- Two-panel axial: CT | PSMA PET, [68Ga]Ga-PSMA-11 tracer
- slice 82 of 165
- PET matrix 168×168, 4.1 mm in-plane voxel size
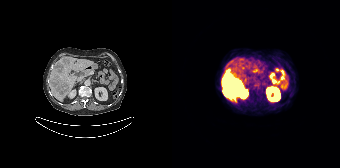
Findings: Coordinates are pixels of the whole 340×168 image, on the PET (right) panel. PSMA-avid tumor lesion bounding box (x0, y0)-(x1, y1): (222, 71)-(241, 98).